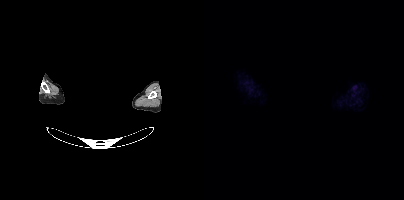
Negative for PSMA-avid disease on this slice. Left: CT. Right: PSMA PET, same axial level, [18F]PSMA-1007 tracer. Slice position z = -277 mm. PET matrix 200×200, 4.1 mm in-plane voxel size. Face de-identified by blanking a block of the head.